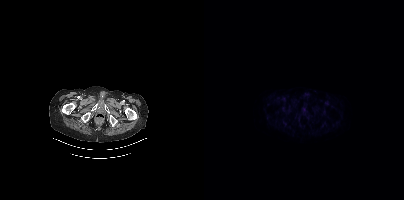
No PSMA-avid tumor lesions on this slice.